- Paired axial CT (left) and PSMA PET (right), 18F-PSMA tracer
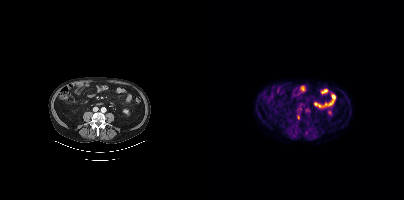
Findings: Only PSMA-avid lesion pieces thinner than 2 PET voxels on this slice (not listed).